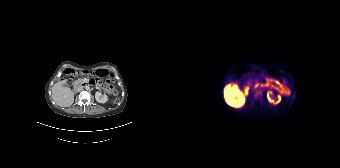
Findings: Negative for PSMA-avid disease on this slice.
Technique: Left: CT. Right: PSMA PET, same axial level, [18F]PSMA-1007 tracer. slice 67 of 165. PET matrix 168×168, 4.1 mm in-plane voxel size.